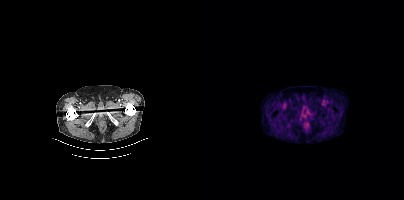
This slice has no annotated PSMA-avid lesion.